- Paired axial CT (left) and PSMA PET (right), 18F-PSMA tracer
- acquired on Siemens Biograph mCT Flow 20
- slice position z = -718 mm
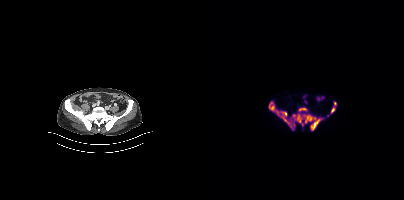
Findings: Coordinates are pixels of the whole 404×200 image, on the PET (right) panel. PSMA-avid tumor lesion bounding boxes (x0, y0)-(x1, y1): (269, 102)-(322, 130); (298, 107)-(307, 111); (331, 107)-(335, 113). Small PSMA-avid focus (2 to 4 PET voxels across) near (center x, center y): (335, 103).